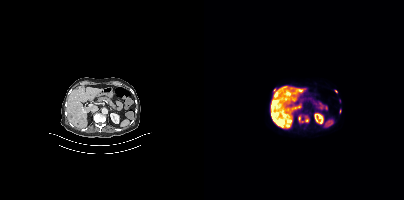
Findings: Coordinates are pixels of the whole 404×200 image, on the PET (right) panel. (showing 6 of 9 foci) PSMA-avid tumor lesion bounding boxes (x1, y1, x2, y2): x1=271 y1=113 x2=278 y2=123 / x1=286 y1=90 x2=291 y2=94 / x1=298 y1=88 x2=303 y2=92. Small PSMA-avid foci (2 to 4 PET voxels across) near (center x, center y): (336, 91) / (274, 90) / (276, 93).
Technique: Left: CT. Right: PSMA PET, same axial level, [18F]PSMA-1007 tracer. slice position z = -584 mm. PET matrix 200×200, 4.1 mm in-plane voxel size.